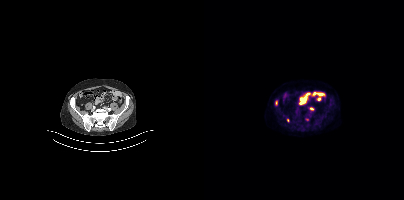
{"modality":"PSMA PET/CT","view":"axial","tracer":"[18F]PSMA-1007","image_size":[404,200],"boxes_on":"pet_panel","coord_format":"x0,y0,x1,y1","lesion_bboxes":[[275,101,277,105]],"small_foci_centers":[[306,119],[311,108],[287,120]]}